Left: CT. Right: PSMA PET, same axial level, 18F-PSMA tracer. Slice position z = -628 mm.
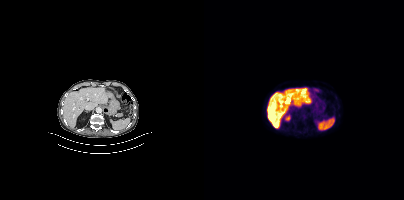
No PSMA-avid tumor lesions on this slice.